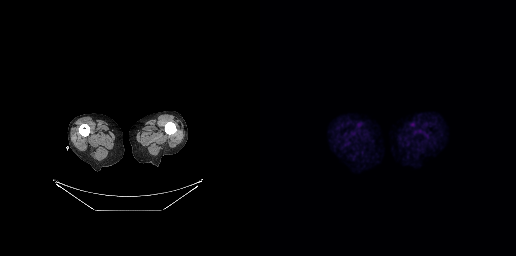
Technique: Left: CT. Right: PSMA PET, same axial level, 18F-PSMA tracer. PET matrix 256×256, 2.7 mm in-plane voxel size.
Findings: This slice has no annotated PSMA-avid lesion.